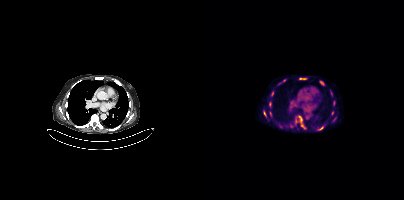
- Paired axial CT (left) and PSMA PET (right), 18F-PSMA tracer
- slice 242 of 373
- PET matrix 200×200, 4.1 mm in-plane voxel size
Findings: Coordinates are pixels of the whole 404×200 image, on the PET (right) panel. (showing 10 of 13 foci) PSMA-avid tumor lesion bounding boxes (x1, y1, x2, y2): x1=299 y1=117 x2=305 y2=128; x1=319 y1=81 x2=324 y2=85; x1=299 y1=78 x2=306 y2=79; x1=318 y1=126 x2=323 y2=130; x1=269 y1=102 x2=271 y2=106; x1=264 y1=111 x2=266 y2=116. Small PSMA-avid foci (2 to 4 PET voxels across) near (center x, center y): (272, 93); (284, 80); (332, 113); (331, 93).